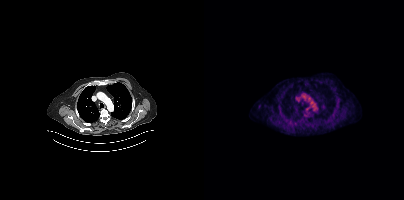
This slice has no annotated PSMA-avid lesion.
modality: PSMA PET/CT | tracer: [18F]PSMA-1007 | view: axial